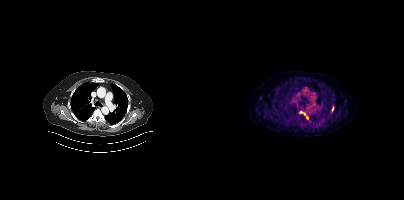
Coordinates are pixels of the whole 404×200 image, on the PET (right) panel. PSMA-avid tumor lesion bounding boxes (x0,y0,x1,y1): [299,111,308,119] [331,106,334,111]. Small PSMA-avid focus (2 to 4 PET voxels across) near (center x, center y): (260, 97).